Paired axial CT (left) and PSMA PET (right), 18F tracer. Acquired on Siemens Biograph mCT Flow 20.
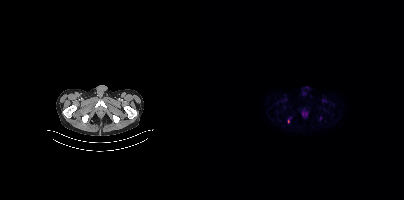
Coordinates are pixels of the whole 404×200 image, on the PET (right) panel. Small PSMA-avid focus (2 to 4 PET voxels across) near (center x, center y): (288, 121).